Two-panel axial: CT | PSMA PET, 18F-PSMA tracer. Slice position z = -451 mm. PET matrix 200×200, 4.1 mm in-plane voxel size.
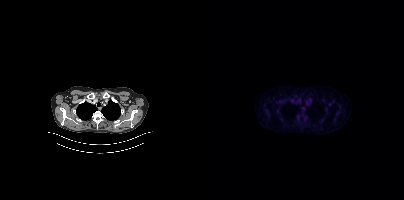
This slice has no annotated PSMA-avid lesion.